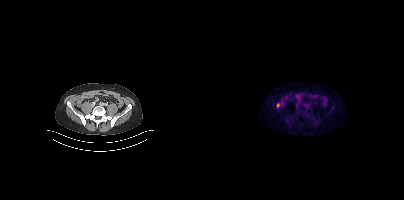
{"modality":"PSMA PET/CT","view":"axial","tracer":"18F-PSMA","image_size":[404,200],"boxes_on":"pet_panel","coord_format":"x0,y0,x1,y1","lesion_bboxes":[],"small_foci_centers":[[278,105]]}